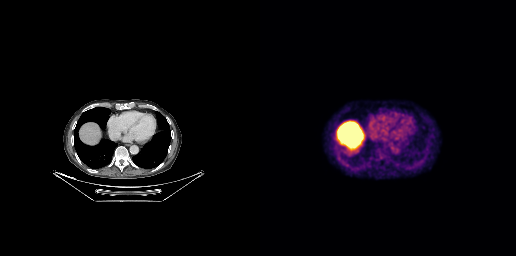
- Two-panel axial: CT | PSMA PET, [18F]PSMA-1007 tracer
- acquired on GE Discovery 690
- slice 171 of 263
Findings: Negative for PSMA-avid disease on this slice.